Paired axial CT (left) and PSMA PET (right), [18F]PSMA-1007 tracer. Acquired on Siemens Biograph mCT Flow 20. Slice position z = -608 mm. PET matrix 200×200, 4.1 mm in-plane voxel size.
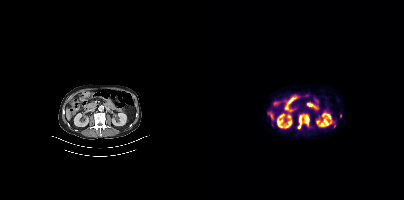
Coordinates are pixels of the whole 404×200 image, on the PET (right) panel. PSMA-avid tumor lesion bounding box (x1, y1, x2, y2): x1=297 y1=113 x2=309 y2=129. Small PSMA-avid focus (2 to 4 PET voxels across) near (center x, center y): (340, 115).